Paired axial CT (left) and PSMA PET (right), [68Ga]Ga-PSMA-11 tracer. Acquired on Siemens Biograph 64-4R TruePoint. PET matrix 168×168, 4.1 mm in-plane voxel size. De-identified by setting a box covering the face to black before release.
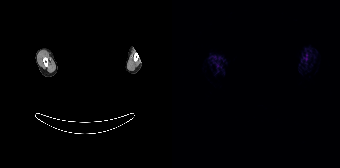
This slice has no annotated PSMA-avid lesion.